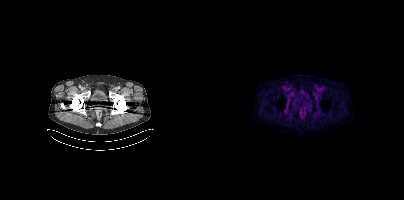
No tumor lesions annotated on this slice.